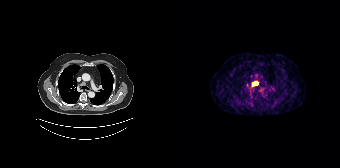
Coordinates are pixels of the whole 340×168 image, on the PET (right) panel. (showing 1 of 2 foci) PSMA-avid tumor lesion bounding box (x1, y1, x2, y2): x1=252 y1=82 x2=257 y2=85.